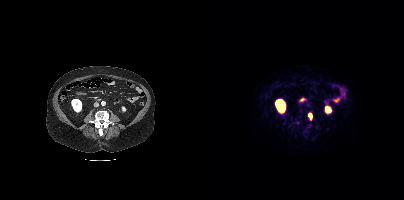
{"modality":"PSMA PET/CT","view":"axial","tracer":"68Ga","image_size":[404,200],"boxes_on":"pet_panel","coord_format":"x0,y0,x1,y1","lesion_bboxes":[[308,113,312,120]]}